modality: PSMA PET/CT | tracer: 68Ga | view: axial | PET matrix: 168×168
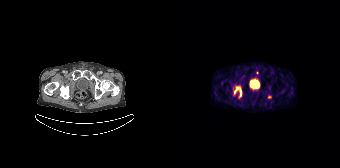
Coordinates are pixels of the whole 340×168 image, on the PET (right) panel. (showing 1 of 3 foci) PSMA-avid tumor lesion bounding box (x0, y0)-(x1, y1): (234, 86)-(241, 97).